modality: PSMA PET/CT | tracer: [18F]PSMA-1007 | view: axial
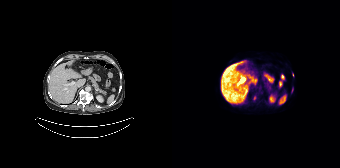
Coordinates are pixels of the whole 340×168 image, on the PET (right) panel. (showing 2 of 3 foci) Small PSMA-avid foci (2 to 4 PET voxels across) near (center x, center y): (292, 74) / (254, 98).